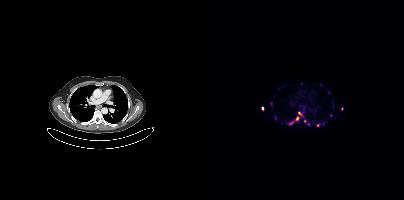
{"modality":"PSMA PET/CT","view":"axial","tracer":"68Ga-PSMA","image_size":[404,200],"boxes_on":"pet_panel","coord_format":"x0,y0,x1,y1","partial":true,"lesion_bboxes":[],"small_foci_centers":[[275,117],[262,108],[297,118],[304,121],[308,124],[317,125],[299,113],[291,122]]}